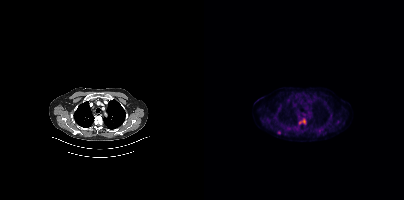
- Left: CT. Right: PSMA PET, same axial level, 18F-PSMA tracer
- PET matrix 200×200, 4.1 mm in-plane voxel size
Findings: Coordinates are pixels of the whole 404×200 image, on the PET (right) panel. PSMA-avid tumor lesion bounding box (x1, y1, x2, y2): x1=299 y1=118 x2=305 y2=124. Small PSMA-avid foci (2 to 4 PET voxels across) near (center x, center y): (278, 132) | (288, 128).